- Two-panel axial: CT | PSMA PET, 18F-PSMA tracer
- a rectangle over the head was blacked out to remove identifiable facial features
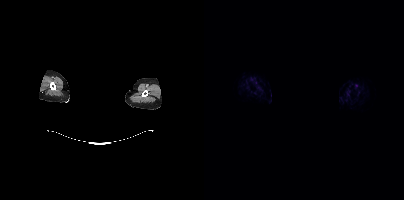
Findings: No PSMA-avid tumor lesions on this slice.